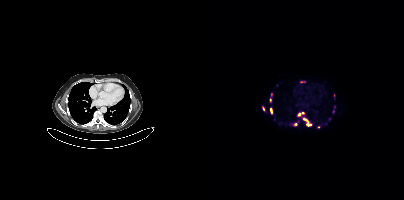
Coordinates are pixels of the whole 404×200 image, on the PET (right) panel. (showing 12 of 16 foci) PSMA-avid tumor lesion bounding boxes (x0,y0,x1,y1): [303,117,310,125]; [297,112,303,116]; [270,93,272,100]; [328,117,331,121]; [292,123,297,125]; [270,108,272,112]; [300,81,305,82]; [262,106,264,110]. Small PSMA-avid foci (2 to 4 PET voxels across) near (center x, center y): (334, 107); (325, 123); (318, 126); (274, 119).